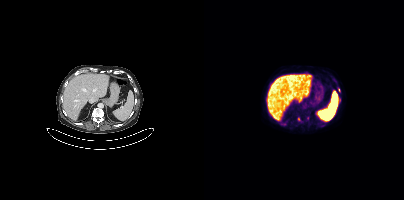
{"modality":"PSMA PET/CT","view":"axial","tracer":"18F","image_size":[404,200],"boxes_on":"pet_panel","coord_format":"x0,y0,x1,y1","partial":true,"lesion_bboxes":[],"small_foci_centers":[[339,100],[298,119]]}